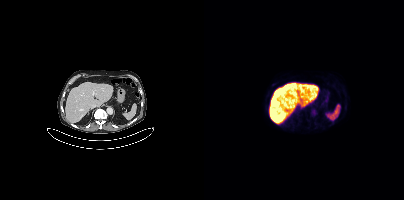
Findings: No tumor lesions annotated on this slice.
- Left: CT. Right: PSMA PET, same axial level, [18F]PSMA-1007 tracer
- acquired on Siemens Biograph mCT Flow 20
- slice 224 of 429
- PET matrix 200×200, 4.1 mm in-plane voxel size